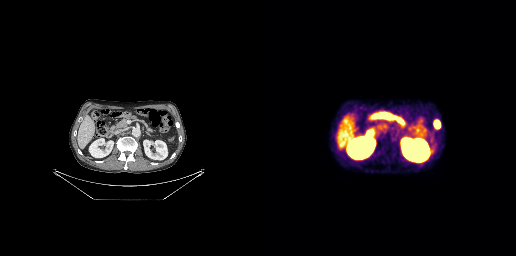
Findings: Coordinates are pixels of the whole 516×256 image, on the PET (right) panel. PSMA-avid tumor lesion bounding box (x0, y0)-(x1, y1): (434, 120)-(440, 128).
- Left: CT. Right: PSMA PET, same axial level, 68Ga tracer
- acquired on GE Discovery 690
- slice position z = -627 mm